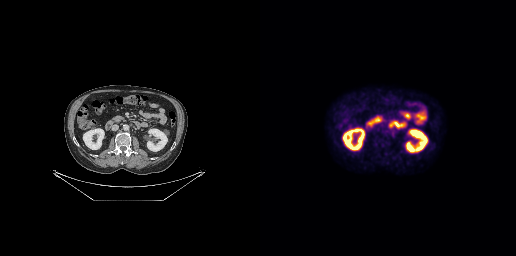
{"modality":"PSMA PET/CT","view":"axial","tracer":"18F","image_size":[516,256],"boxes_on":"pet_panel","coord_format":"x0,y0,x1,y1","lesion_bboxes":[[389,122,395,127]]}